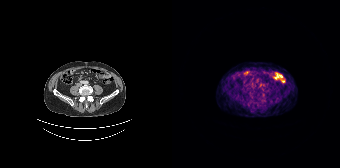
modality: PSMA PET/CT | tracer: 68Ga | view: axial
Coordinates are pixels of the whole 340×168 image, on the PET (right) panel. Small PSMA-avid focus (2 to 4 PET voxels across) near (center x, center y): (257, 80).